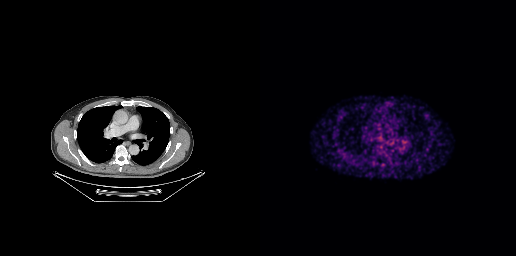
{"modality":"PSMA PET/CT","view":"axial","tracer":"18F-PSMA","image_size":[516,256],"boxes_on":"pet_panel","coord_format":"x0,y0,x1,y1","psma_avid_lesions":false}